Left: CT. Right: PSMA PET, same axial level, 18F tracer. Acquired on Siemens Biograph mCT Flow 20.
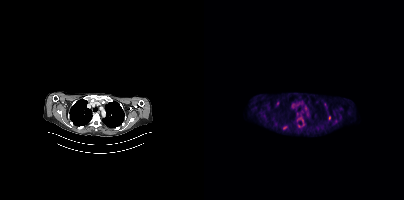
Coordinates are pixels of the whole 404×200 image, on the PET (right) panel. (showing 3 of 5 foci) PSMA-avid tumor lesion bounding box (x0,y0,x1,y1): [283,126,287,129]. Small PSMA-avid foci (2 to 4 PET voxels across) near (center x, center y): (329, 117); (302, 119).